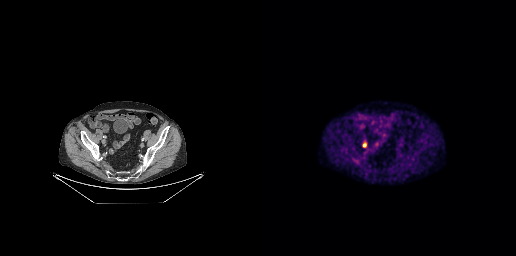
{"modality":"PSMA PET/CT","view":"axial","tracer":"18F","image_size":[516,256],"boxes_on":"pet_panel","coord_format":"x0,y0,x1,y1","lesion_bboxes":[[362,142,366,147]]}